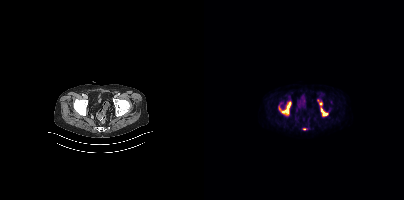
Paired axial CT (left) and PSMA PET (right), [18F]PSMA-1007 tracer. Acquired on Siemens Biograph mCT Flow 20. Slice position z = -1412 mm. PET matrix 200×200, 4.1 mm in-plane voxel size. Coordinates are pixels of the whole 404×200 image, on the PET (right) panel. (showing 4 of 5 foci) PSMA-avid tumor lesion bounding boxes (x0, y0)-(x1, y1): (279, 101)-(291, 114) / (321, 109)-(327, 115). Small PSMA-avid foci (2 to 4 PET voxels across) near (center x, center y): (320, 103) / (304, 128).